Technique: Left: CT. Right: PSMA PET, same axial level, 18F tracer. acquired on Siemens Biograph mCT Flow 20.
Note: The head region is masked for de-identification.
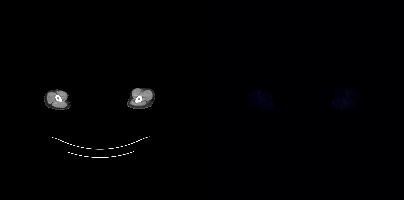
Findings: No PSMA-avid tumor lesions on this slice.